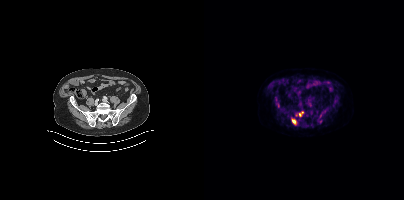
Coordinates are pixels of the whole 404×200 image, on the PET (right) panel. PSMA-avid tumor lesion bounding boxes (partial; 3 more foci not listed):
| # | x0 | y0 | x1 | y1 |
|---|---|---|---|---|
| 1 | 292 | 119 | 296 | 124 |
| 2 | 299 | 111 | 303 | 116 |
Two-panel axial: CT | PSMA PET, 18F-PSMA tracer. Acquired on Siemens Biograph mCT Flow 20. PET matrix 200×200, 4.1 mm in-plane voxel size.